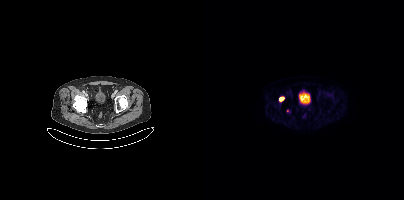
Coordinates are pixels of the whole 404×200 image, on the PET (right) panel. PSMA-avid tumor lesion bounding box (x0, y0)-(x1, y1): (279, 97)-(283, 100).